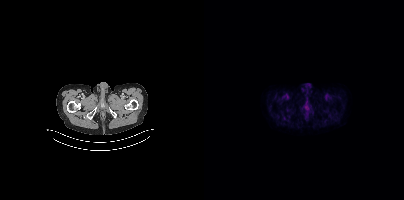
No tumor lesions annotated on this slice.